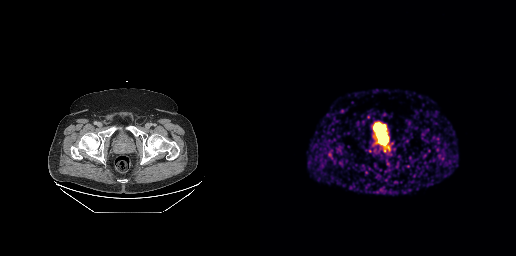
Two-panel axial: CT | PSMA PET, 68Ga tracer. Slice 90 of 299. Coordinates are pixels of the whole 516×256 image, on the PET (right) panel. PSMA-avid tumor lesion bounding boxes (x0,y0,x1,y1): [379,135,387,143]; [382,145,388,152].